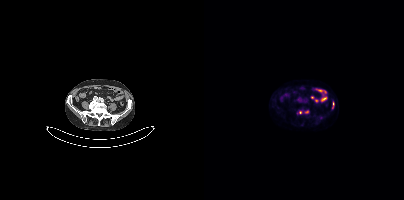
{"modality":"PSMA PET/CT","view":"axial","tracer":"18F-PSMA","image_size":[404,200],"boxes_on":"pet_panel","coord_format":"x0,y0,x1,y1","lesion_bboxes":[[333,102,334,106]],"small_foci_centers":[[306,112],[300,112]]}